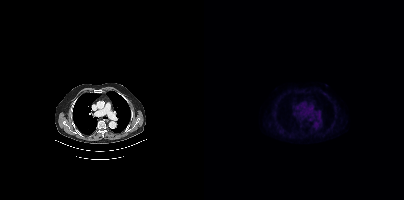
No tumor lesions annotated on this slice. Left: CT. Right: PSMA PET, same axial level, 18F-PSMA tracer. Acquired on Siemens Biograph mCT Flow 20.